Technique: Left: CT. Right: PSMA PET, same axial level, 68Ga-PSMA tracer. acquired on Siemens Biograph 64-4R TruePoint.
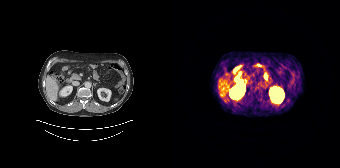
Findings: Negative for PSMA-avid disease on this slice.